modality: PSMA PET/CT | tracer: 18F-PSMA | view: axial | PET matrix: 200×200
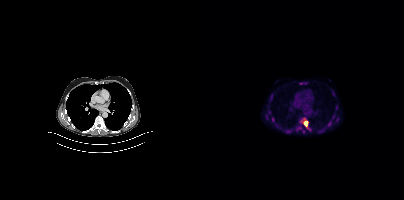
Coordinates are pixels of the whole 404×200 image, on the PET (right) panel. PSMA-avid tumor lesion bounding boxes (x1, y1, x2, y2): x1=303 y1=118 x2=308 y2=126 / x1=299 y1=82 x2=307 y2=84 / x1=271 y1=95 x2=272 y2=99. Small PSMA-avid foci (2 to 4 PET voxels across) near (center x, center y): (337, 119) / (333, 116) / (336, 107) / (273, 120).